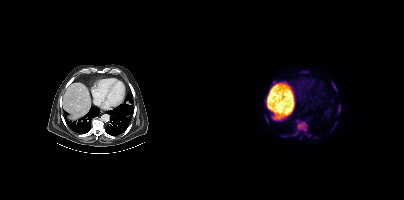
Paired axial CT (left) and PSMA PET (right), [18F]PSMA-1007 tracer. Acquired on Siemens Biograph mCT Flow 20.
Coordinates are pixels of the whole 404×200 image, on the PET (right) panel. PSMA-avid tumor lesion bounding boxes (partial; 2 more foci not listed):
| # | x0 | y0 | x1 | y1 |
|---|---|---|---|---|
| 1 | 293 | 119 | 307 | 136 |
| 2 | 265 | 116 | 268 | 122 |
| 3 | 332 | 82 | 336 | 90 |
Small PSMA-avid foci (2 to 4 PET voxels across) near (center x, center y): (339, 111); (309, 135).